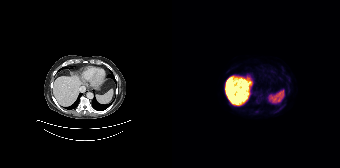
Only PSMA-avid lesion pieces thinner than 2 PET voxels on this slice (not listed). Paired axial CT (left) and PSMA PET (right), [18F]PSMA-1007 tracer. PET matrix 168×168, 4.1 mm in-plane voxel size.